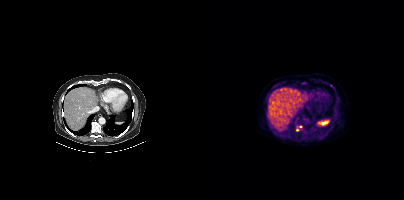
Left: CT. Right: PSMA PET, same axial level, [18F]PSMA-1007 tracer. Slice 282 of 448. PET matrix 200×200, 4.1 mm in-plane voxel size. Coordinates are pixels of the whole 404×200 image, on the PET (right) panel. Small PSMA-avid foci (2 to 4 PET voxels across) near (center x, center y): (297, 129), (331, 85), (300, 126).